- Left: CT. Right: PSMA PET, same axial level, [68Ga]Ga-PSMA-11 tracer
- acquired on Siemens Biograph mCT Flow 20
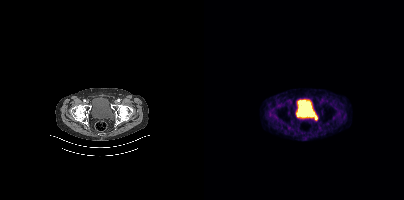
Findings: This slice has no annotated PSMA-avid lesion.